- Paired axial CT (left) and PSMA PET (right), 18F-PSMA tracer
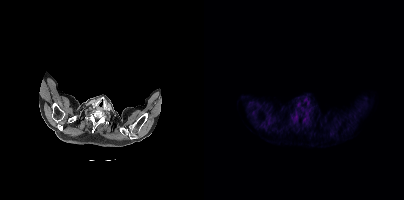
Findings: This slice has no annotated PSMA-avid lesion.